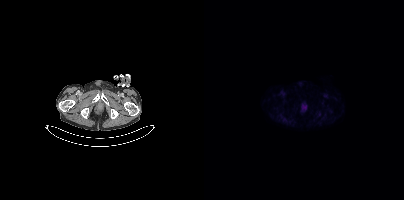
Left: CT. Right: PSMA PET, same axial level, 18F-PSMA tracer. PET matrix 200×200, 4.1 mm in-plane voxel size. No tumor lesions annotated on this slice.